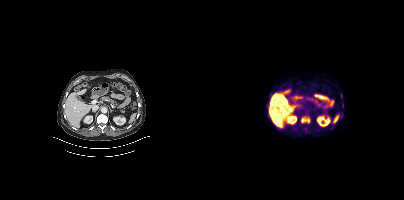
- Two-panel axial: CT | PSMA PET, [18F]PSMA-1007 tracer
- acquired on Siemens Biograph mCT Flow 20
- slice position z = -1214 mm
Findings: Coordinates are pixels of the whole 404×200 image, on the PET (right) panel. (showing 3 of 4 foci) PSMA-avid tumor lesion bounding boxes (x1, y1, x2, y2): x1=301 y1=116 x2=310 y2=123 / x1=304 y1=129 x2=307 y2=133. Small PSMA-avid focus (2 to 4 PET voxels across) near (center x, center y): (342, 106).